Paired axial CT (left) and PSMA PET (right), 68Ga tracer. PET matrix 168×168, 4.1 mm in-plane voxel size.
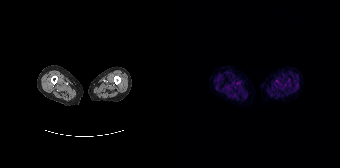
This slice has no annotated PSMA-avid lesion.